modality: PSMA PET/CT | tracer: 18F-PSMA | view: axial
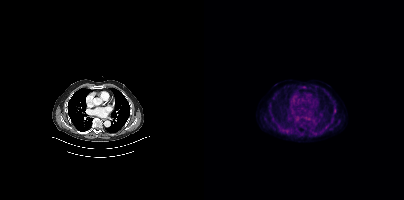
This slice has no annotated PSMA-avid lesion.